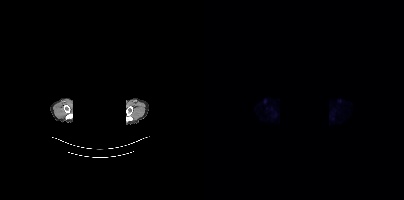
Technique: Left: CT. Right: PSMA PET, same axial level, [18F]PSMA-1007 tracer. slice 381 of 435. PET matrix 200×200, 4.1 mm in-plane voxel size.
Note: Facial anatomy redacted by setting a rectangular region of the head to black.
Findings: No tumor lesions annotated on this slice.